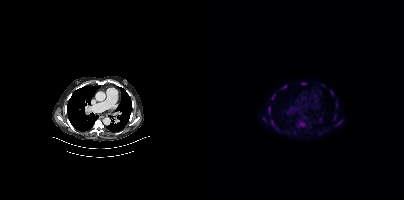
Coordinates are pixels of the whole 404×200 image, on the PET (right) panel. PSMA-avid tumor lesion bounding boxes (x0, y0)-(x1, y1): (296, 119)-(305, 127) | (268, 106)-(270, 114) | (271, 120)-(274, 125) | (281, 85)-(286, 88) | (272, 94)-(275, 99) | (330, 90)-(333, 95) | (287, 109)-(289, 113) | (337, 120)-(341, 124) | (301, 83)-(306, 84). Small PSMA-avid foci (2 to 4 PET voxels across) near (center x, center y): (336, 104) | (264, 119) | (304, 116) | (320, 119) | (334, 116). Paired axial CT (left) and PSMA PET (right), 18F-PSMA tracer. Acquired on Siemens Biograph mCT Flow 20.